Two-panel axial: CT | PSMA PET, 68Ga tracer. Acquired on Siemens Biograph 64-4R TruePoint. PET matrix 168×168, 4.1 mm in-plane voxel size.
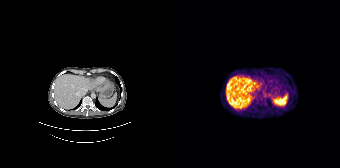
No PSMA-avid tumor lesions on this slice.